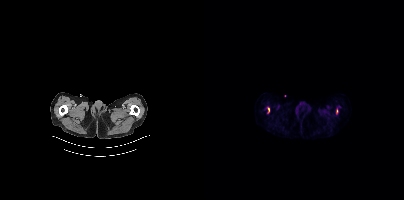
Paired axial CT (left) and PSMA PET (right), [18F]PSMA-1007 tracer. Coordinates are pixels of the whole 404×200 image, on the PET (right) panel. PSMA-avid tumor lesion bounding boxes (x1, y1, x2, y2): x1=267 y1=107 x2=269 y2=113 | x1=336 y1=109 x2=338 y2=113.